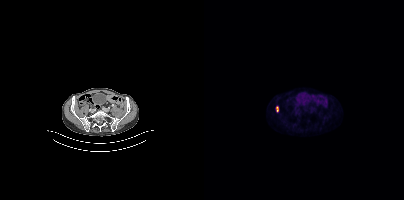
Paired axial CT (left) and PSMA PET (right), 18F-PSMA tracer. Slice position z = 48 mm. PET matrix 200×200, 4.1 mm in-plane voxel size. Coordinates are pixels of the whole 404×200 image, on the PET (right) panel. PSMA-avid tumor lesion bounding box (x0, y0)-(x1, y1): (276, 106)-(278, 111).